Left: CT. Right: PSMA PET, same axial level, 18F-PSMA tracer. Slice position z = -1170 mm.
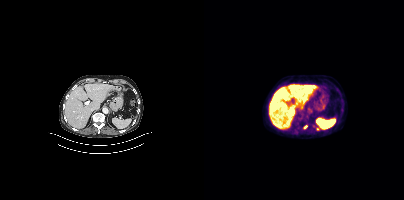
Coordinates are pixels of the whole 404×200 image, on the PET (right) panel. PSMA-avid tumor lesion bounding boxes:
| # | x0 | y0 | x1 | y1 |
|---|---|---|---|---|
| 1 | 316 | 127 | 320 | 130 |
Small PSMA-avid focus (2 to 4 PET voxels across) near (center x, center y): (305, 127).